Paired axial CT (left) and PSMA PET (right), 18F tracer. Slice 375 of 444. PET matrix 200×200, 4.1 mm in-plane voxel size.
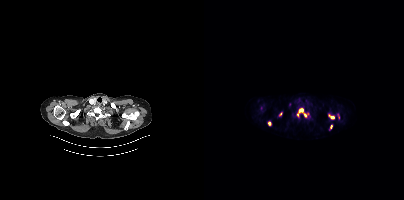
Coordinates are pixels of the whole 404×200 image, on the PET (right) panel. (showing 5 of 8 foci) PSMA-avid tumor lesion bounding boxes (x0,y0,x1,y1): [297,108,306,117]; [328,114,334,119]; [268,121,271,125]. Small PSMA-avid foci (2 to 4 PET voxels across) near (center x, center y): (331, 126); (280, 114).